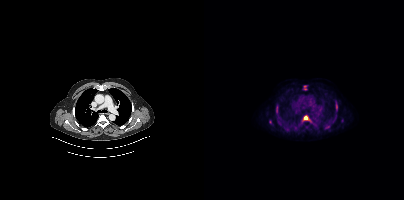
{"modality":"PSMA PET/CT","view":"axial","tracer":"18F-PSMA","image_size":[404,200],"boxes_on":"pet_panel","coord_format":"x0,y0,x1,y1","partial":true,"lesion_bboxes":[[302,115,311,122],[335,100,337,111],[324,125,329,129],[286,127,289,131],[276,105,277,113]],"small_foci_centers":[[306,127],[342,120],[270,121],[305,86],[335,115]]}